Paired axial CT (left) and PSMA PET (right), 18F-PSMA tracer. Slice position z = -861 mm.
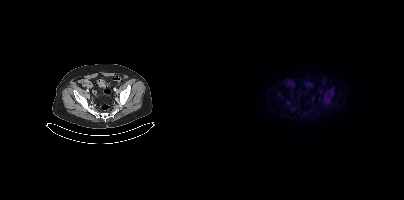
Negative for PSMA-avid disease on this slice.